Technique: Left: CT. Right: PSMA PET, same axial level, [18F]PSMA-1007 tracer.
Note: The face region was removed for patient privacy by blanking a rectangle over the head.
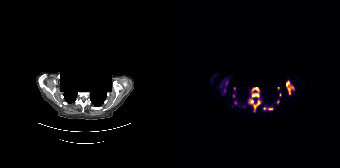
Findings: Coordinates are pixels of the whole 340×168 image, on the PET (right) panel. PSMA-avid tumor lesion bounding boxes (x0, y0)-(x1, y1): (249, 87)-(260, 111); (286, 80)-(294, 94); (225, 79)-(228, 86); (223, 88)-(226, 94); (268, 108)-(272, 110). Small PSMA-avid foci (2 to 4 PET voxels across) near (center x, center y): (280, 94); (264, 108); (234, 88); (278, 88); (278, 102); (233, 95); (221, 85); (235, 102).